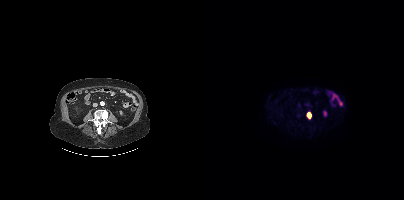
{"modality":"PSMA PET/CT","view":"axial","tracer":"18F-PSMA","image_size":[404,200],"boxes_on":"pet_panel","coord_format":"x0,y0,x1,y1","lesion_bboxes":[[307,112,311,118]]}